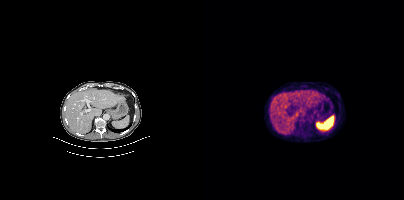
- Paired axial CT (left) and PSMA PET (right), 18F-PSMA tracer
- slice 249 of 448
- PET matrix 200×200, 4.1 mm in-plane voxel size
Findings: Coordinates are pixels of the whole 404×200 image, on the PET (right) panel. PSMA-avid tumor lesion bounding box (x0, y0)-(x1, y1): (298, 117)-(310, 126).